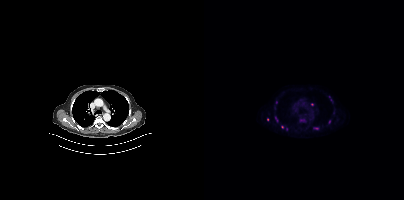
{"modality":"PSMA PET/CT","view":"axial","tracer":"18F-PSMA","image_size":[404,200],"boxes_on":"pet_panel","coord_format":"x0,y0,x1,y1","partial":true,"lesion_bboxes":[],"small_foci_centers":[[312,104],[267,119],[316,128]]}